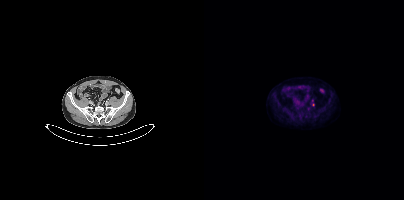
{"image_size":[404,200],"boxes_on":"pet_panel","coord_format":"x0,y0,x1,y1","partial":true,"lesion_bboxes":[],"modality":"PSMA PET/CT","view":"axial","tracer":"[18F]PSMA-1007"}